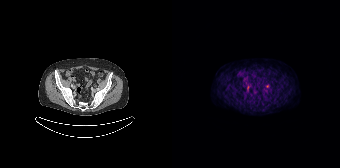
No PSMA-avid tumor lesions on this slice.
modality: PSMA PET/CT | tracer: 68Ga | view: axial